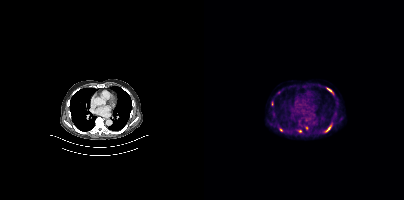
Two-panel axial: CT | PSMA PET, 18F-PSMA tracer.
Coordinates are pixels of the whole 404×200 image, on the PET (right) panel. PSMA-avid tumor lesion bounding boxes (partial; 1 more focus not listed):
| # | x0 | y0 | x1 | y1 |
|---|---|---|---|---|
| 1 | 325 | 125 | 331 | 131 |
| 2 | 327 | 88 | 332 | 92 |
Small PSMA-avid foci (2 to 4 PET voxels across) near (center x, center y): (281, 130); (300, 131); (306, 127).